Left: CT. Right: PSMA PET, same axial level, 68Ga tracer. Slice 327 of 389.
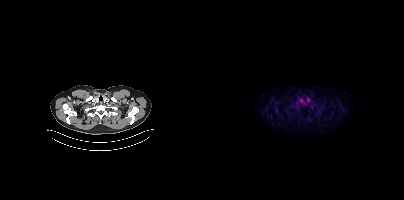
No tumor lesions annotated on this slice.